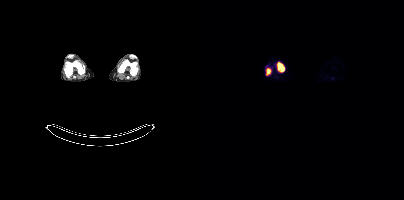
{"image_size":[404,200],"boxes_on":"pet_panel","coord_format":"x0,y0,x1,y1","lesion_bboxes":[[278,62,284,71],[266,69,270,75]],"modality":"PSMA PET/CT","view":"axial","tracer":"18F-PSMA"}